Left: CT. Right: PSMA PET, same axial level, [68Ga]Ga-PSMA-11 tracer.
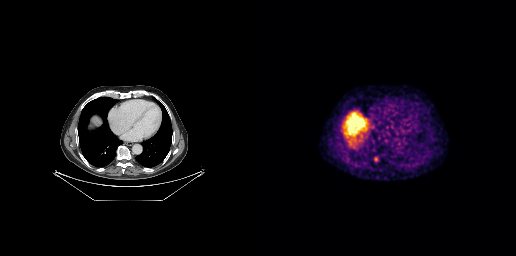
Coordinates are pixels of the whole 516×256 image, on the PET (right) panel. PSMA-avid tumor lesion bounding box (x0, y0)-(x1, y1): (374, 157)-(378, 161).